modality: PSMA PET/CT | tracer: [18F]PSMA-1007 | view: axial | PET matrix: 200×200
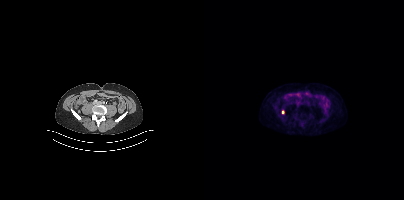
Coordinates are pixels of the whole 404×200 image, on the PET (right) panel. Small PSMA-avid focus (2 to 4 PET voxels across) near (center x, center y): (282, 112).